Left: CT. Right: PSMA PET, same axial level, 18F tracer. Slice position z = -578 mm.
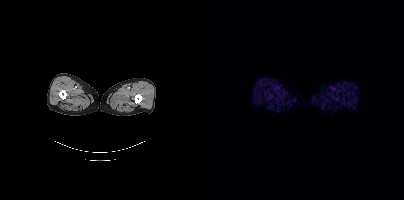
No PSMA-avid tumor lesions on this slice.